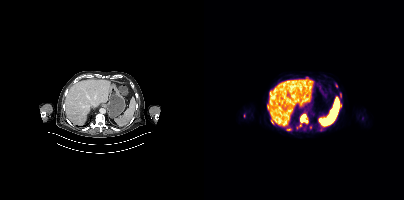
{"modality":"PSMA PET/CT","view":"axial","tracer":"18F","image_size":[404,200],"boxes_on":"pet_panel","coord_format":"x0,y0,x1,y1","partial":true,"lesion_bboxes":[[300,114,307,122],[267,104,268,110]],"small_foci_centers":[[288,129],[273,122],[270,92],[300,125],[340,95],[336,85]]}